Left: CT. Right: PSMA PET, same axial level, [18F]PSMA-1007 tracer. Slice 35 of 407.
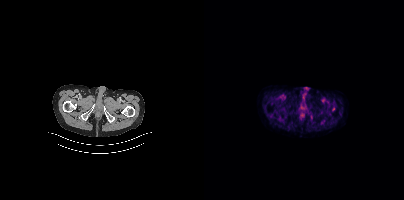
No tumor lesions annotated on this slice.